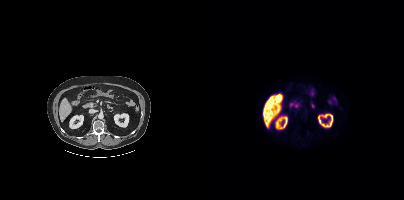
- Left: CT. Right: PSMA PET, same axial level, [18F]PSMA-1007 tracer
- acquired on Siemens Biograph mCT Flow 20
- slice 190 of 417
Findings: Negative for PSMA-avid disease on this slice.